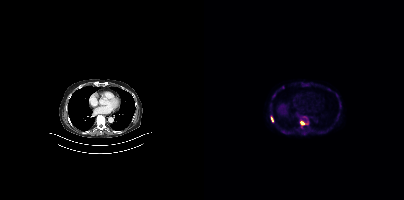
Coordinates are pixels of the whole 404×200 image, on the PET (right) panel. PSMA-avid tumor lesion bounding boxes (x1, y1, x2, y2): x1=300 y1=120 x2=308 y2=125; x1=271 y1=117 x2=273 y2=121. Small PSMA-avid foci (2 to 4 PET voxels across) near (center x, center y): (304, 117); (282, 87).